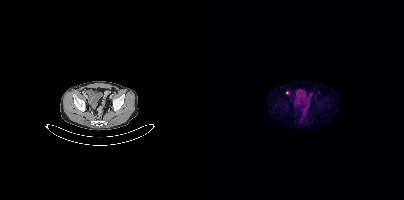
Left: CT. Right: PSMA PET, same axial level, [18F]PSMA-1007 tracer. Slice position z = -1606 mm. PET matrix 200×200, 4.1 mm in-plane voxel size. Coordinates are pixels of the whole 404×200 image, on the PET (right) panel. Small PSMA-avid focus (2 to 4 PET voxels across) near (center x, center y): (287, 92).